modality: PSMA PET/CT | tracer: 18F | view: axial
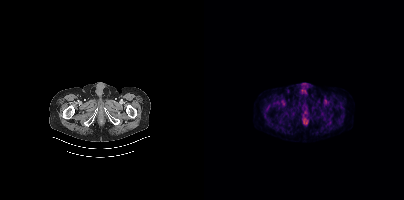
No PSMA-avid tumor lesions on this slice.